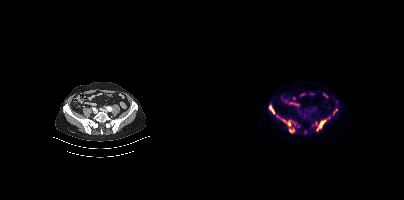
{"image_size":[404,200],"boxes_on":"pet_panel","coord_format":"x0,y0,x1,y1","partial":true,"lesion_bboxes":[[282,119,296,126],[316,120,325,131],[289,128,294,132],[269,105,272,109]],"small_foci_centers":[[273,112],[336,109],[333,112]],"modality":"PSMA PET/CT","view":"axial","tracer":"18F"}